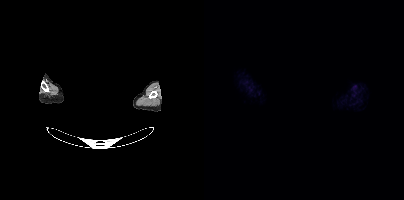
{"modality":"PSMA PET/CT","view":"axial","tracer":"18F","image_size":[404,200],"boxes_on":"pet_panel","coord_format":"x0,y0,x1,y1","deidentification":"head region blanked (face removed)","psma_avid_lesions":false}